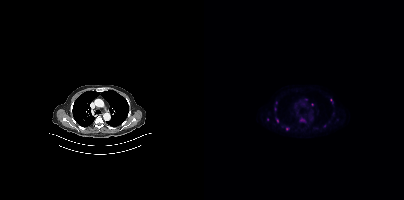
- Two-panel axial: CT | PSMA PET, 18F-PSMA tracer
- PET matrix 200×200, 4.1 mm in-plane voxel size
Findings: Coordinates are pixels of the whole 404×200 image, on the PET (right) panel. (showing 1 of 3 foci) Small PSMA-avid focus (2 to 4 PET voxels across) near (center x, center y): (287, 128).